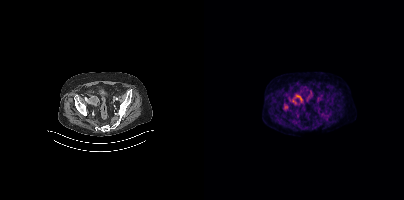
This slice has no annotated PSMA-avid lesion.